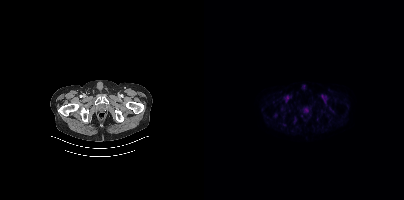
No PSMA-avid tumor lesions on this slice. Left: CT. Right: PSMA PET, same axial level, 18F tracer.